Two-panel axial: CT | PSMA PET, 18F-PSMA tracer. Slice 200 of 299.
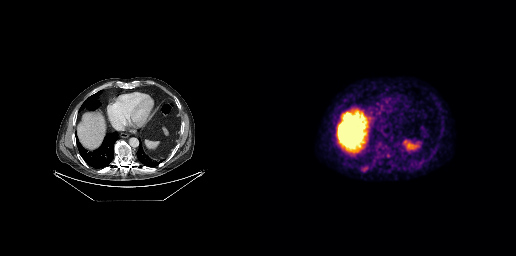
Coordinates are pixels of the whole 516×256 image, on the PET (right) panel. PSMA-avid tumor lesion bounding box (x0, y0)-(x1, y1): (362, 167)-(367, 171).